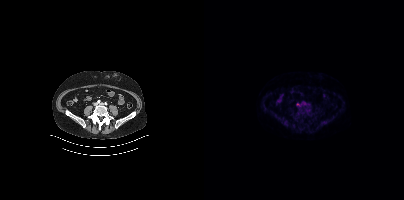
modality: PSMA PET/CT | tracer: 18F | view: axial | PET matrix: 200×200
Coordinates are pixels of the whole 404×200 image, on the PET (right) panel. PSMA-avid tumor lesion bounding box (x0,y0,x1,y1): [296,103,300,106].